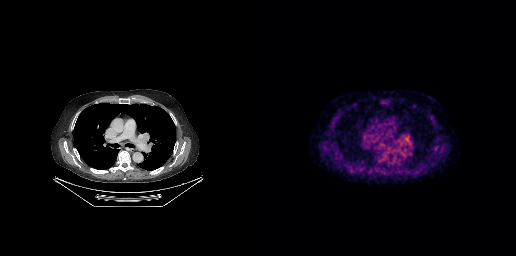
{"modality":"PSMA PET/CT","view":"axial","tracer":"[18F]PSMA-1007","image_size":[516,256],"boxes_on":"pet_panel","coord_format":"x0,y0,x1,y1","psma_avid_lesions":false}